Technique: Left: CT. Right: PSMA PET, same axial level, 18F-PSMA tracer.
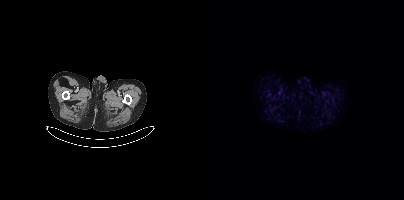
Findings: No tumor lesions annotated on this slice.